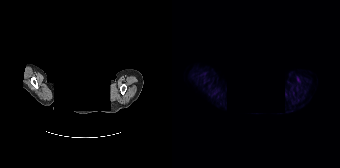
{"modality":"PSMA PET/CT","view":"axial","tracer":"[18F]PSMA-1007","image_size":[340,168],"boxes_on":"pet_panel","coord_format":"x0,y0,x1,y1","de-identification":"head region blacked out before release","psma_avid_lesions":false}